modality: PSMA PET/CT | tracer: 68Ga | view: axial | PET matrix: 200×200
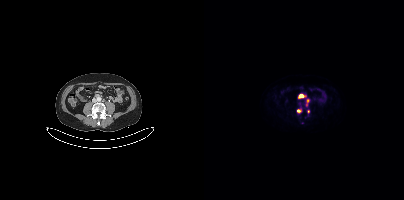
Coordinates are pixels of the whole 404×200 image, on the PET (right) panel. (showing 4 of 7 foci) PSMA-avid tumor lesion bounding box (x0, y0)-(x1, y1): (299, 94)-(303, 97). Small PSMA-avid foci (2 to 4 PET voxels across) near (center x, center y): (307, 101) / (298, 110) / (308, 111).